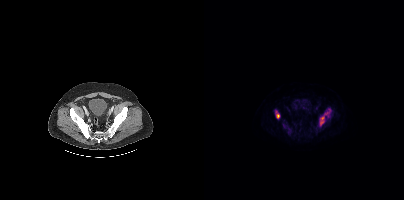
Coordinates are pixels of the whole 404×200 image, on the PET (right) panel. PSMA-avid tumor lesion bounding boxes (x1, y1, x2, y2): x1=320 y1=109 x2=330 y2=125 | x1=275 y1=111 x2=279 y2=118.